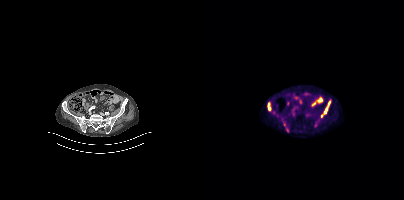
Coordinates are pixels of the whole 404×200 image, on the PET (right) panel. PSMA-avid tumor lesion bounding boxes (x1, y1, x2, y2): x1=325 y1=102 x2=330 y2=112; x1=267 y1=103 x2=271 y2=110. Small PSMA-avid foci (2 to 4 PET voxels across) near (center x, center y): (287, 130); (284, 124).